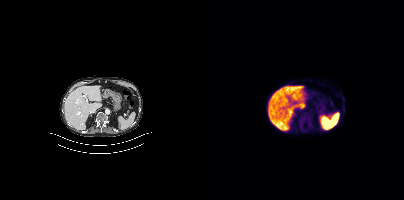
Technique: Two-panel axial: CT | PSMA PET, [18F]PSMA-1007 tracer. acquired on Siemens Biograph mCT Flow 20. PET matrix 200×200, 4.1 mm in-plane voxel size.
Findings: Coordinates are pixels of the whole 404×200 image, on the PET (right) panel. PSMA-avid tumor lesion bounding box (x0, y0)-(x1, y1): (306, 117)-(310, 121).